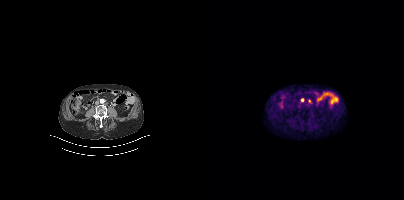
- Paired axial CT (left) and PSMA PET (right), 68Ga tracer
- slice position z = -876 mm
- PET matrix 200×200, 4.1 mm in-plane voxel size
Findings: Coordinates are pixels of the whole 404×200 image, on the PET (right) panel. Small PSMA-avid focus (2 to 4 PET voxels across) near (center x, center y): (302, 100).